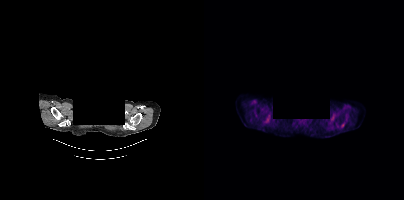
- the face region was removed for patient privacy by blanking a rectangle over the head
- Left: CT. Right: PSMA PET, same axial level, 18F-PSMA tracer
Findings: No tumor lesions annotated on this slice.